- Left: CT. Right: PSMA PET, same axial level, 68Ga-PSMA tracer
- slice 249 of 389
- PET matrix 200×200, 4.1 mm in-plane voxel size
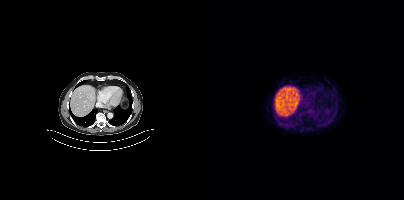
Findings: This slice has no annotated PSMA-avid lesion.